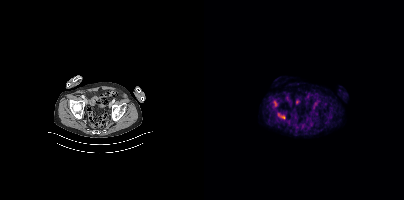
Technique: Left: CT. Right: PSMA PET, same axial level, 18F-PSMA tracer. slice position z = -916 mm. PET matrix 200×200, 4.1 mm in-plane voxel size.
Findings: Coordinates are pixels of the whole 404×200 image, on the PET (right) panel. Small PSMA-avid focus (2 to 4 PET voxels across) near (center x, center y): (283, 117).